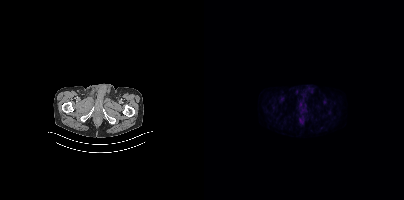
modality: PSMA PET/CT | tracer: [18F]PSMA-1007 | view: axial
No tumor lesions annotated on this slice.